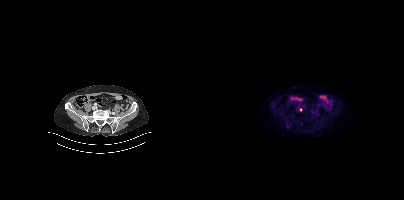
Coordinates are pixels of the whole 404×200 image, on the PET (right) panel. Small PSMA-avid focus (2 to 4 PET voxels across) near (center x, center y): (300, 109). Paired axial CT (left) and PSMA PET (right), 18F-PSMA tracer. Acquired on Siemens Biograph mCT Flow 20.